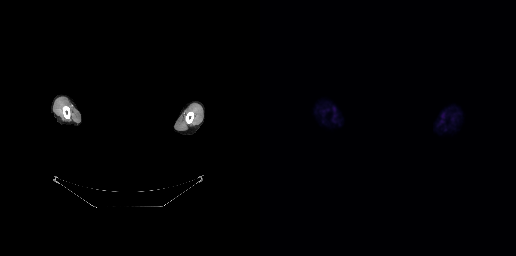
No PSMA-avid tumor lesions on this slice. Left: CT. Right: PSMA PET, same axial level, 18F tracer. PET matrix 256×256, 2.7 mm in-plane voxel size. A rectangle over the head was blacked out to remove identifiable facial features.